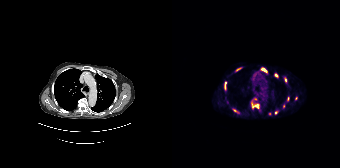
Coordinates are pixels of the whole 340×168 image, on the PET (right) panel. (showing 11 of 13 foci) PSMA-avid tumor lesion bounding boxes (x1, y1, x2, y2): x1=252 y1=102 x2=259 y2=108 / x1=224 y1=82 x2=226 y2=90 / x1=262 y1=68 x2=266 y2=71. Small PSMA-avid foci (2 to 4 PET voxels across) near (center x, center y): (276, 75) / (288, 98) / (285, 79) / (234, 110) / (276, 112) / (237, 70) / (269, 113) / (283, 105).